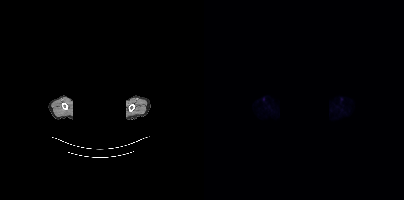
- Paired axial CT (left) and PSMA PET (right), 18F tracer
- head region blanked for anonymization (face removed)
Findings: Negative for PSMA-avid disease on this slice.